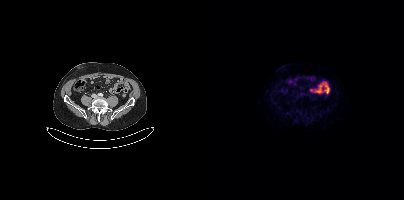
Findings: No tumor lesions annotated on this slice.
Technique: Left: CT. Right: PSMA PET, same axial level, 18F-PSMA tracer. slice 159 of 433.